Technique: Left: CT. Right: PSMA PET, same axial level, 18F-PSMA tracer. PET matrix 200×200, 4.1 mm in-plane voxel size.
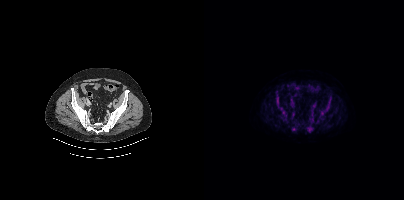
Findings: Coordinates are pixels of the whole 404×200 image, on the PET (right) panel. PSMA-avid tumor lesion bounding boxes (x0,y0,x1,y1): [280,108,287,121], [292,121,297,130], [327,96,331,106], [307,127,313,132], [309,117,314,122], [323,108,328,113], [275,97,279,102].